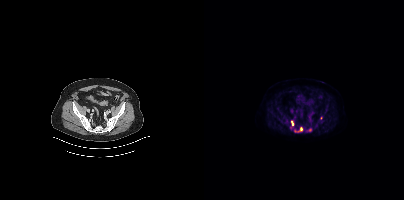
modality: PSMA PET/CT | tracer: [18F]PSMA-1007 | view: axial | PET matrix: 200×200
Coordinates are pixels of the whole 404×200 image, on the PET (right) panel. PSMA-avid tumor lesion bounding boxes (x1, y1, x2, y2): x1=294 y1=127 x2=302 y2=132 | x1=291 y1=120 x2=294 y2=126 | x1=307 y1=128 x2=311 y2=131. Small PSMA-avid focus (2 to 4 PET voxels across) near (center x, center y): (321, 118).